Left: CT. Right: PSMA PET, same axial level, [18F]PSMA-1007 tracer. Acquired on Siemens Biograph mCT Flow 20. PET matrix 200×200, 4.1 mm in-plane voxel size. Head region blanked for anonymization (face removed).
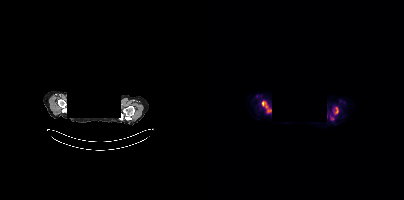
Coordinates are pixels of the whole 404×200 image, on the PET (right) panel. PSMA-avid tumor lesion bounding boxes (x1, y1, x2, y2): x1=262 y1=101 x2=271 y2=112; x1=335 y1=107 x2=338 y2=113. Small PSMA-avid focus (2 to 4 PET voxels across) near (center x, center y): (332, 118).